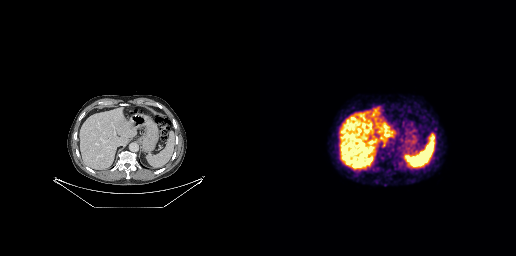
Technique: Paired axial CT (left) and PSMA PET (right), [68Ga]Ga-PSMA-11 tracer. slice 129 of 227.
Findings: No tumor lesions annotated on this slice.